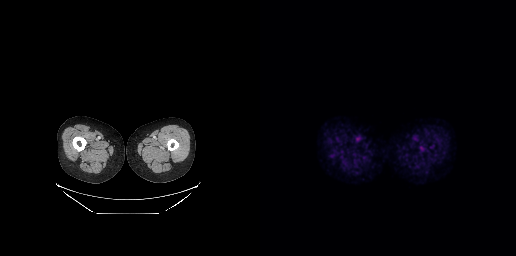
{"modality":"PSMA PET/CT","view":"axial","tracer":"18F","image_size":[516,256],"boxes_on":"pet_panel","coord_format":"x0,y0,x1,y1","psma_avid_lesions":false}